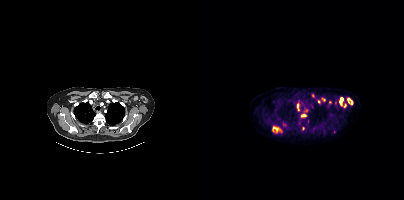
Coordinates are pixels of the whole 404×200 image, on the PET (right) panel. PSMA-avid tumor lesion bounding boxes (partial; 2 more foci not listed):
| # | x0 | y0 | x1 | y1 |
|---|---|---|---|---|
| 1 | 301 | 109 | 307 | 117 |
| 2 | 272 | 127 | 281 | 132 |
| 3 | 340 | 97 | 343 | 106 |
| 4 | 347 | 98 | 352 | 104 |
| 5 | 335 | 101 | 336 | 105 |
Small PSMA-avid foci (2 to 4 PET voxels across) near (center x, center y): (313, 95); (298, 109); (308, 120); (330, 102); (284, 124); (298, 104); (345, 105); (323, 99); (318, 101); (303, 128).
Left: CT. Right: PSMA PET, same axial level, [18F]PSMA-1007 tracer.